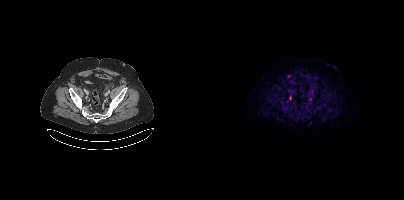
Findings: Coordinates are pixels of the whole 404×200 image, on the PET (right) panel. PSMA-avid tumor lesion bounding box (x0,y0,x1,y1): [309,97,312,101]. Small PSMA-avid focus (2 to 4 PET voxels across) near (center x, center y): (290, 97).
- Two-panel axial: CT | PSMA PET, 18F tracer
- acquired on Siemens Biograph mCT Flow 20